Technique: Two-panel axial: CT | PSMA PET, [68Ga]Ga-PSMA-11 tracer. acquired on Siemens Biograph 64-4R TruePoint. slice position z = -848 mm. PET matrix 168×168, 4.1 mm in-plane voxel size.
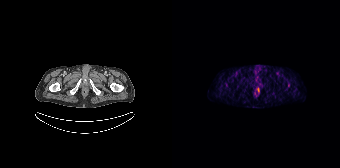
Findings: Only PSMA-avid lesion pieces thinner than 2 PET voxels on this slice (not listed).